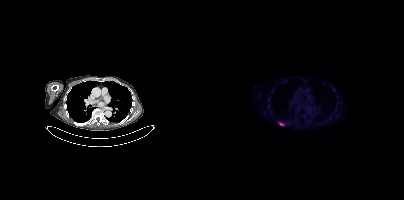
Technique: Two-panel axial: CT | PSMA PET, 18F-PSMA tracer. PET matrix 200×200, 4.1 mm in-plane voxel size.
Findings: Coordinates are pixels of the whole 404×200 image, on the PET (right) panel. (showing 1 of 2 foci) PSMA-avid tumor lesion bounding box (x1, y1, x2, y2): x1=278 y1=122 x2=284 y2=125.